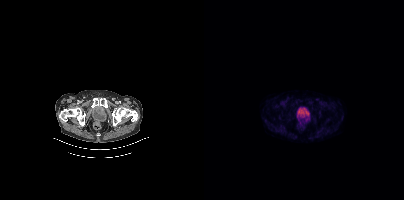
Findings: No tumor lesions annotated on this slice.
Technique: Two-panel axial: CT | PSMA PET, [18F]PSMA-1007 tracer. slice position z = -1584 mm. PET matrix 200×200, 4.1 mm in-plane voxel size.